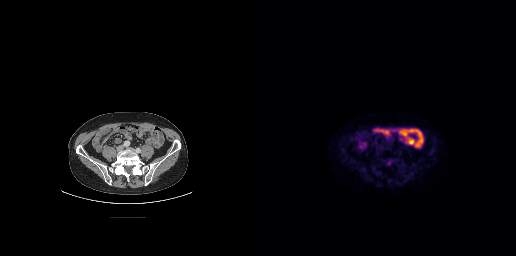
Technique: Two-panel axial: CT | PSMA PET, 18F-PSMA tracer. slice 97 of 263. PET matrix 256×256, 2.7 mm in-plane voxel size.
Findings: Coordinates are pixels of the whole 516×256 image, on the PET (right) panel. PSMA-avid tumor lesion bounding box (x0,y0,x1,y1): [386,159,393,165].